modality: PSMA PET/CT | tracer: 18F-PSMA | view: axial | PET matrix: 200×200
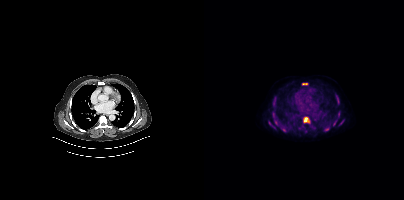
Coordinates are pixels of the whole 404×200 image, on the PET (right) panel. (showing 10 of 16 foci) PSMA-avid tumor lesion bounding boxes (x1, y1, x2, y2): x1=303 y1=117 x2=309 y2=123 / x1=281 y1=127 x2=286 y2=132 / x1=337 y1=99 x2=339 y2=104 / x1=273 y1=97 x2=275 y2=104 / x1=302 y1=83 x2=307 y2=84 / x1=333 y1=120 x2=336 y2=125 / x1=339 y1=120 x2=343 y2=125. Small PSMA-avid foci (2 to 4 PET voxels across) near (center x, center y): (327, 128) / (338, 115) / (269, 123).